Left: CT. Right: PSMA PET, same axial level, 18F tracer.
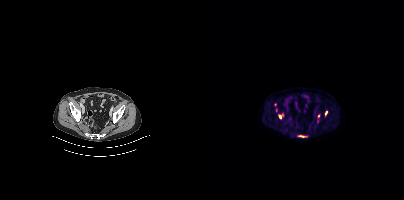
Coordinates are pixels of the whole 404×200 image, on the PET (right) panel. (showing 4 of 5 foci) PSMA-avid tumor lesion bounding boxes (x1, y1, x2, y2): x1=297 y1=135 x2=307 y2=137 / x1=279 y1=115 x2=283 y2=118 / x1=325 y1=111 x2=327 y2=115. Small PSMA-avid focus (2 to 4 PET voxels across) near (center x, center y): (318, 116).